Technique: Paired axial CT (left) and PSMA PET (right), 18F tracer. acquired on Siemens Biograph mCT Flow 20. slice position z = 351 mm.
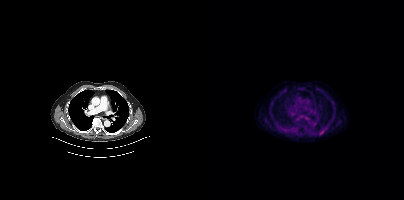
Findings: This slice has no annotated PSMA-avid lesion.